- Two-panel axial: CT | PSMA PET, 18F-PSMA tracer
- PET matrix 200×200, 4.1 mm in-plane voxel size
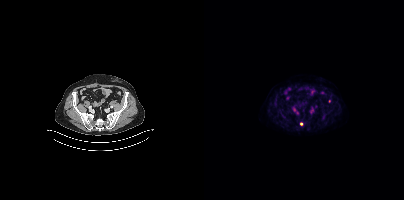
Findings: Coordinates are pixels of the whole 404×200 image, on the PET (right) panel. Small PSMA-avid foci (2 to 4 PET voxels across) near (center x, center y): (301, 124) / (329, 100).